Two-panel axial: CT | PSMA PET, 18F tracer. Slice position z = -977 mm. PET matrix 200×200, 4.1 mm in-plane voxel size.
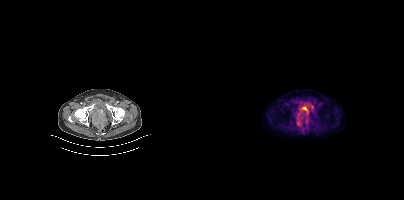
Negative for PSMA-avid disease on this slice.